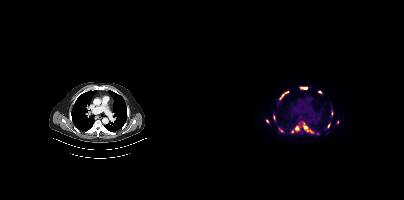
{"modality":"PSMA PET/CT","view":"axial","tracer":"18F-PSMA","image_size":[404,200],"boxes_on":"pet_panel","coord_format":"x0,y0,x1,y1","partial":true,"lesion_bboxes":[[303,123,308,131]],"small_foci_centers":[[296,127],[304,88],[328,125],[286,92],[267,121],[282,95],[292,131],[319,91],[281,130]]}